Left: CT. Right: PSMA PET, same axial level, 18F tracer. Acquired on Siemens Biograph mCT Flow 20.
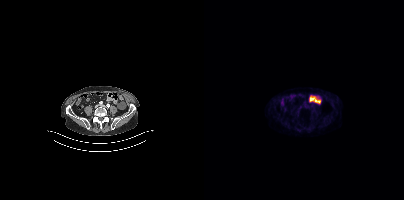
This slice has no annotated PSMA-avid lesion.